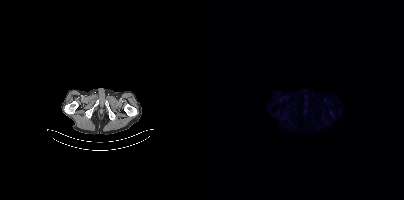
{"modality":"PSMA PET/CT","view":"axial","tracer":"18F","image_size":[404,200],"boxes_on":"pet_panel","coord_format":"x0,y0,x1,y1","psma_avid_lesions":false}